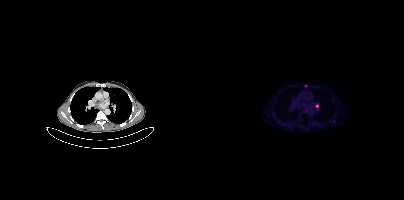
{"modality":"PSMA PET/CT","view":"axial","tracer":"[68Ga]Ga-PSMA-11","image_size":[404,200],"boxes_on":"pet_panel","coord_format":"x0,y0,x1,y1","partial":true,"lesion_bboxes":[],"small_foci_centers":[[317,106]]}